Technique: Two-panel axial: CT | PSMA PET, 18F tracer. PET matrix 256×256, 2.7 mm in-plane voxel size.
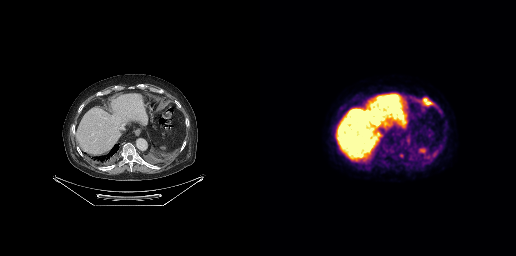
Findings: Coordinates are pixels of the whole 516×256 image, on the PET (right) panel. PSMA-avid tumor lesion bounding boxes (x0, y0)-(x1, y1): (412, 97)-(435, 106) / (429, 148)-(440, 161) / (399, 153)-(403, 158).